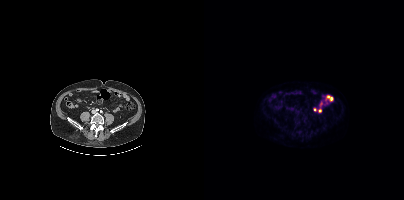
{"modality":"PSMA PET/CT","view":"axial","tracer":"18F","image_size":[404,200],"boxes_on":"pet_panel","coord_format":"x0,y0,x1,y1","psma_avid_lesions":false}